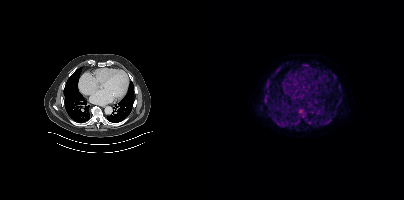
modality: PSMA PET/CT | tracer: [18F]PSMA-1007 | view: axial | PET matrix: 200×200
Coordinates are pixels of the whole 404×200 image, on the PET (right) panel. PSMA-avid tumor lesion bounding boxes (x0,y0,x1,y1): [298,107,307,117], [326,113,335,123], [265,79,270,86], [275,120,281,125], [264,96,268,101], [268,113,273,117], [272,73,276,77], [338,84,341,88], [307,121,312,124], [276,67,280,71], [339,97,341,101], [304,64,308,66]. Small PSMA-avid focus (2 to 4 PET voxels across) near (center x, center y): (267, 105).